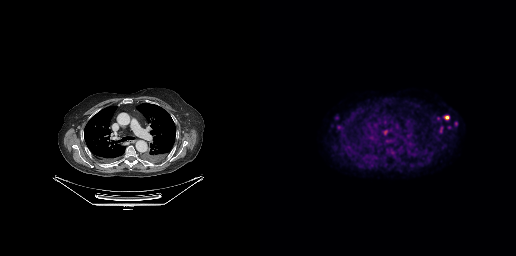
Coordinates are pixels of the whole 516×256 image, on the PET (right) panel. (showing 7 of 9 foci) PSMA-avid tumor lesion bounding boxes (x0, y0)-(x1, y1): (444, 115)-(449, 119) / (383, 130)-(387, 134) / (440, 127)-(442, 132) / (447, 126)-(451, 128). Small PSMA-avid foci (2 to 4 PET voxels across) near (center x, center y): (336, 117) / (438, 118) / (338, 127).